modality: PSMA PET/CT | tracer: 18F | view: axial
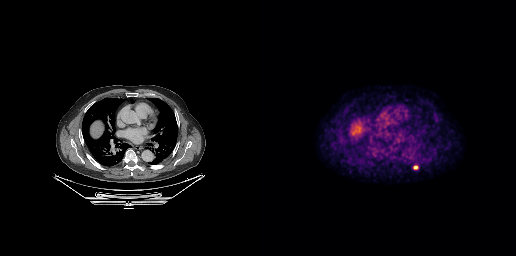
Coordinates are pixels of the whole 516×256 image, on the PET (right) panel. PSMA-avid tumor lesion bounding box (x0,y0,x1,y1): [413,165,418,169].